Technique: Two-panel axial: CT | PSMA PET, [18F]PSMA-1007 tracer. PET matrix 200×200, 4.1 mm in-plane voxel size.
Note: An anonymization step blacked out a rectangle over the head in this scan.
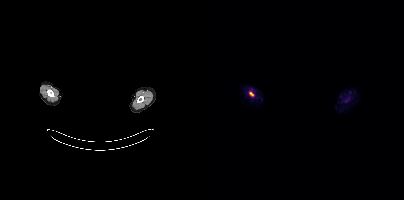
Findings: Coordinates are pixels of the whole 404×200 image, on the PET (right) panel. PSMA-avid tumor lesion bounding box (x1, y1, x2, y2): x1=249 y1=92 x2=253 y2=95.